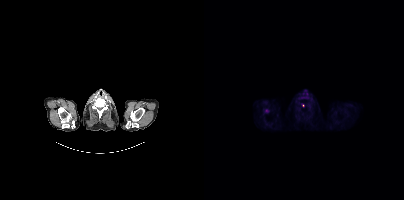
{"image_size":[404,200],"boxes_on":"pet_panel","coord_format":"x0,y0,x1,y1","partial":true,"lesion_bboxes":[],"modality":"PSMA PET/CT","view":"axial","tracer":"18F-PSMA"}